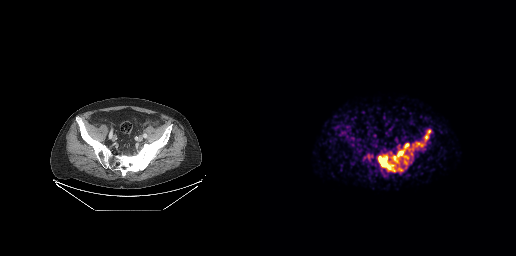
- Two-panel axial: CT | PSMA PET, [68Ga]Ga-PSMA-11 tracer
Findings: Coordinates are pixels of the whole 516×256 image, on the PET (right) panel. PSMA-avid tumor lesion bounding boxes (x1, y1, x2, y2): x1=378 y1=155 x2=395 y2=171 / x1=392 y1=143 x2=409 y2=162 / x1=425 y1=130 x2=430 y2=139. Small PSMA-avid foci (2 to 4 PET voxels across) near (center x, center y): (400, 169) / (418, 143) / (405, 162) / (421, 145).